Technique: Left: CT. Right: PSMA PET, same axial level, [68Ga]Ga-PSMA-11 tracer. slice 119 of 409. PET matrix 200×200, 4.1 mm in-plane voxel size.
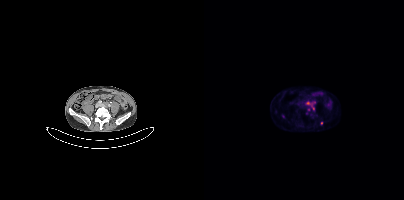
Findings: Coordinates are pixels of the whole 404×200 image, on the PET (right) panel. (showing 3 of 4 foci) PSMA-avid tumor lesion bounding box (x0,y0,x1,y1): [306,102,310,104]. Small PSMA-avid foci (2 to 4 PET voxels across) near (center x, center y): (321, 123); (313, 108).